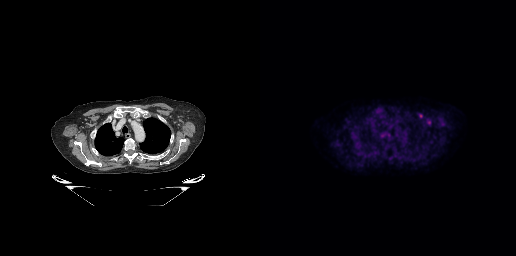
modality: PSMA PET/CT | tracer: 18F-PSMA | view: axial
Coordinates are pixels of the whole 516×256 image, on the PET (right) panel. (showing 2 of 3 foci) Small PSMA-avid foci (2 to 4 PET voxels across) near (center x, center y): (420, 115); (382, 135).